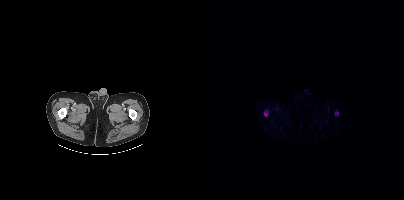
{"image_size":[404,200],"boxes_on":"pet_panel","coord_format":"x0,y0,x1,y1","lesion_bboxes":[[264,110,268,115]],"small_foci_centers":[[337,112]],"modality":"PSMA PET/CT","view":"axial","tracer":"[18F]PSMA-1007"}